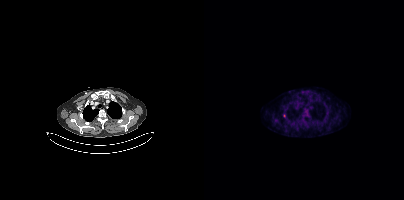
{"modality":"PSMA PET/CT","view":"axial","tracer":"18F","image_size":[404,200],"boxes_on":"pet_panel","coord_format":"x0,y0,x1,y1","lesion_bboxes":[],"small_foci_centers":[[284,115]]}